modality: PSMA PET/CT | tracer: [18F]PSMA-1007 | view: axial | PET matrix: 200×200
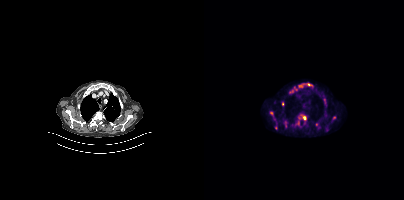
Coordinates are pixels of the whole 404×200 image, on the PET (right) panel. (showing 7 of 9 foci) PSMA-avid tumor lesion bounding boxes (x1, y1, x2, y2): x1=289 y1=83 x2=312 y2=93; x1=296 y1=114 x2=306 y2=125; x1=323 y1=95 x2=326 y2=103. Small PSMA-avid foci (2 to 4 PET voxels across) near (center x, center y): (282, 103); (271, 113); (276, 127); (316, 124).